modality: PSMA PET/CT | tracer: 18F | view: axial
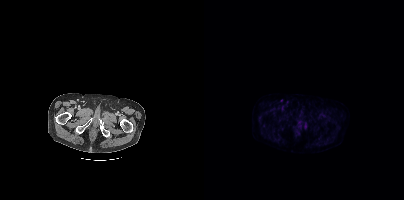
Negative for PSMA-avid disease on this slice.